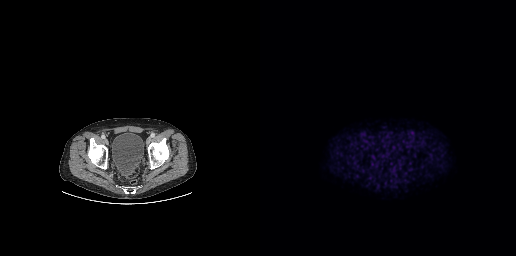
No PSMA-avid tumor lesions on this slice.
modality: PSMA PET/CT | tracer: [18F]PSMA-1007 | view: axial